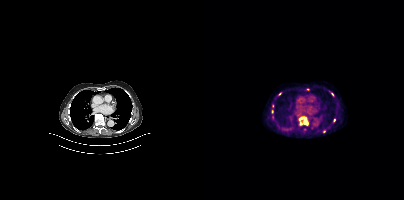
modality: PSMA PET/CT | tracer: 18F-PSMA | view: axial
Coordinates are pixels of the whole 404×200 image, on the PET (right) panel. PSMA-avid tumor lesion bounding box (x1, y1, x2, y2): x1=299 y1=116 x2=308 y2=125. Small PSMA-avid foci (2 to 4 PET voxels across) near (center x, center y): (272, 111) / (280, 94) / (332, 94) / (334, 120) / (272, 106) / (272, 116) / (324, 131).